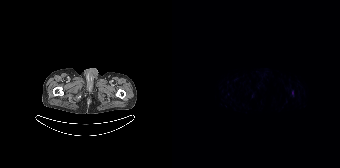
modality: PSMA PET/CT | tracer: 18F-PSMA | view: axial | PET matrix: 168×168
Only PSMA-avid lesion pieces thinner than 2 PET voxels on this slice (not listed).